- Two-panel axial: CT | PSMA PET, 18F tracer
- slice 262 of 435
- PET matrix 200×200, 4.1 mm in-plane voxel size
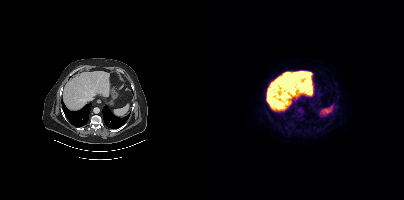
Findings: This slice has no annotated PSMA-avid lesion.